Technique: Left: CT. Right: PSMA PET, same axial level, [18F]PSMA-1007 tracer. acquired on Siemens Biograph mCT Flow 20. PET matrix 200×200, 4.1 mm in-plane voxel size.
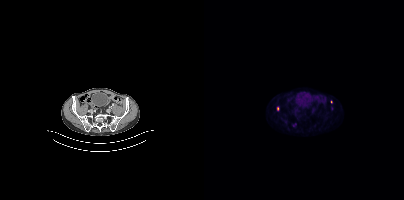
Findings: Coordinates are pixels of the whole 404×200 image, on the PET (right) panel. (showing 1 of 2 foci) Small PSMA-avid focus (2 to 4 PET voxels across) near (center x, center y): (277, 108).